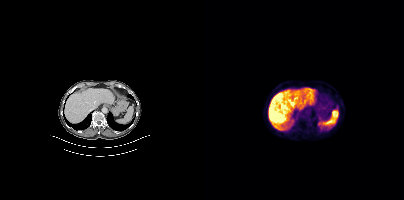
modality: PSMA PET/CT | tracer: [18F]PSMA-1007 | view: axial
No PSMA-avid tumor lesions on this slice.